Technique: Paired axial CT (left) and PSMA PET (right), [18F]PSMA-1007 tracer.
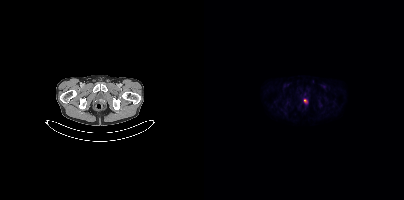
Findings: Coordinates are pixels of the whole 404×200 image, on the PET (right) panel. PSMA-avid tumor lesion bounding box (x0,y0,x1,y1): [304,99,307,103].